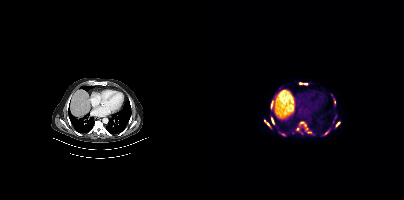
Coordinates are pixels of the whole 404×200 image, on the PET (right) panel. (showing 11 of 14 foci) PSMA-avid tumor lesion bounding boxes (x0, y0)-(x1, y1): (271, 102)-(273, 108); (336, 122)-(340, 126); (271, 118)-(273, 123). Small PSMA-avid foci (2 to 4 PET voxels across) near (center x, center y): (301, 122); (268, 124); (326, 133); (300, 83); (306, 83); (305, 125); (297, 128); (264, 120).
modality: PSMA PET/CT | tracer: 18F-PSMA | view: axial | PET matrix: 200×200